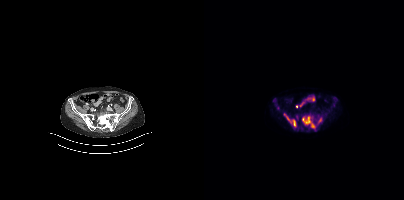
- Paired axial CT (left) and PSMA PET (right), 18F tracer
- slice 94 of 401
- PET matrix 200×200, 4.1 mm in-plane voxel size
Findings: Coordinates are pixels of the whole 404×200 image, on the PET (right) panel. PSMA-avid tumor lesion bounding boxes (x0,y0,x1,y1): [302,116,316,130] [284,114,295,126] [317,118,322,123]. Small PSMA-avid foci (2 to 4 PET voxels across) near (center x, center y): (276, 103) (297, 117).